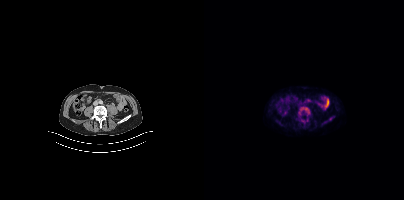
- Two-panel axial: CT | PSMA PET, 18F-PSMA tracer
- acquired on Siemens Biograph mCT Flow 20
- PET matrix 200×200, 4.1 mm in-plane voxel size
Findings: Only PSMA-avid lesion pieces thinner than 2 PET voxels on this slice (not listed).